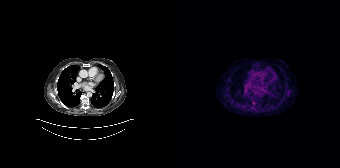
- Paired axial CT (left) and PSMA PET (right), 68Ga-PSMA tracer
- slice position z = -186 mm
Findings: Coordinates are pixels of the whole 340×168 image, on the PET (right) panel. Small PSMA-avid focus (2 to 4 PET voxels across) near (center x, center y): (253, 103).